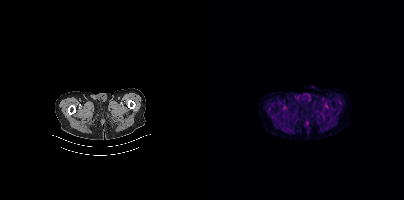
Paired axial CT (left) and PSMA PET (right), 18F tracer. PET matrix 200×200, 4.1 mm in-plane voxel size. Negative for PSMA-avid disease on this slice.